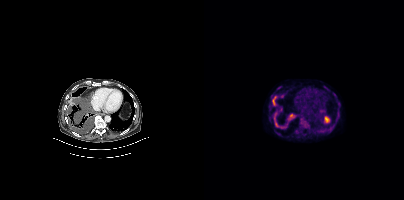
Coordinates are pixels of the whole 404×200 image, on the PET (right) panel. PSMA-avid tumor lesion bounding boxes:
| # | x0 | y0 | x1 | y1 |
|---|---|---|---|---|
| 1 | 301 | 120 | 307 | 127 |
| 2 | 272 | 96 | 277 | 105 |
| 3 | 274 | 118 | 282 | 128 |
| 4 | 288 | 114 | 294 | 120 |
Two-panel axial: CT | PSMA PET, 18F tracer. Acquired on Siemens Biograph mCT Flow 20. Slice 270 of 452. PET matrix 200×200, 4.1 mm in-plane voxel size.